modality: PSMA PET/CT | tracer: 18F | view: axial
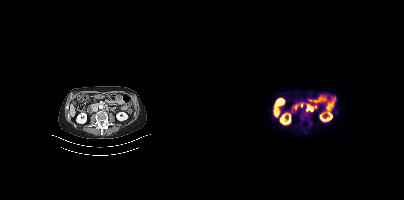
Coordinates are pixels of the whole 404×200 image, on the PET (right) panel. Small PSMA-avid foci (2 to 4 PET voxels across) near (center x, center y): (311, 109) | (307, 108).